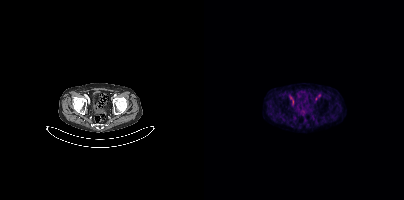
Negative for PSMA-avid disease on this slice.